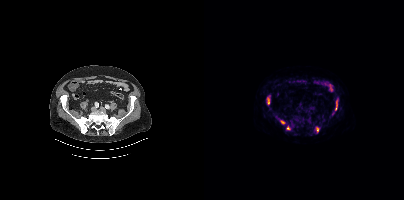
Coordinates are pixels of the whole 404×200 image, on the PET (right) panel. PSMA-avid tumor lesion bounding boxes (x1, y1, x2, y2): x1=335 y1=100 x2=337 y2=110; x1=267 y1=98 x2=269 y2=104; x1=316 y1=127 x2=318 y2=132. Small PSMA-avid foci (2 to 4 PET voxels across) near (center x, center y): (282, 121); (288, 127).